Technique: Left: CT. Right: PSMA PET, same axial level, 18F-PSMA tracer. PET matrix 256×256, 2.7 mm in-plane voxel size.
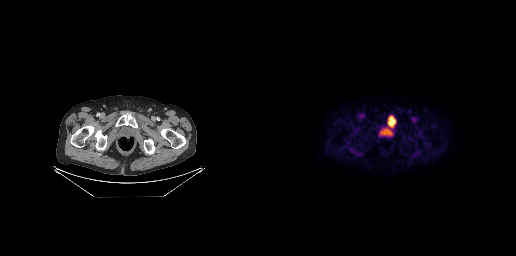
Findings: Coordinates are pixels of the whole 516×256 image, on the PET (right) panel. PSMA-avid tumor lesion bounding box (x0,y0,x1,y1): [388,116,395,126].